Left: CT. Right: PSMA PET, same axial level, [18F]PSMA-1007 tracer. Acquired on Siemens Biograph mCT Flow 20.
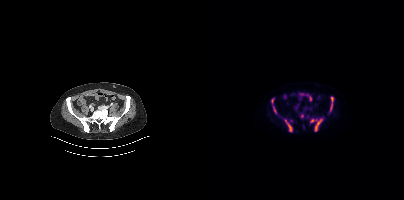
Coordinates are pixels of the whole 404×200 image, on the PET (right) panel. PSMA-avid tumor lesion bounding boxes (x1, y1, x2, y2): x1=310 y1=119 x2=322 y2=131 / x1=285 y1=119 x2=292 y2=131 / x1=330 y1=97 x2=333 y2=111 / x1=273 y1=106 x2=276 y2=113 / x1=271 y1=98 x2=273 y2=103. Small PSMA-avid focus (2 to 4 PET voxels across) near (center x, center y): (302, 115).